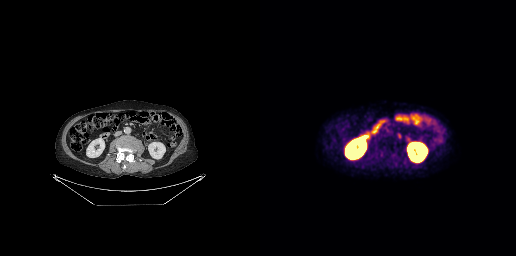
modality: PSMA PET/CT | tracer: [18F]PSMA-1007 | view: axial
Coordinates are pixels of the whole 516×256 image, on the PET (right) panel. Small PSMA-avid focus (2 to 4 PET voxels across) near (center x, center y): (399, 135).